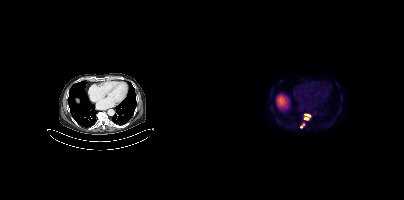
Coordinates are pixels of the whole 404×200 image, on the PET (right) panel. PSMA-avid tumor lesion bounding boxes (x0, y0)-(x1, y1): (304, 114)-(310, 116); (301, 123)-(305, 127); (304, 118)-(308, 119).